Technique: Two-panel axial: CT | PSMA PET, 18F-PSMA tracer. acquired on Siemens Biograph mCT Flow 20.
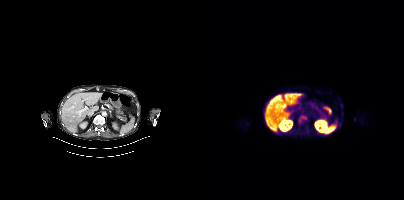
Findings: Coordinates are pixels of the whole 404×200 image, on the PET (right) panel. (showing 2 of 3 foci) PSMA-avid tumor lesion bounding box (x0, y0)-(x1, y1): (299, 115)-(306, 122). Small PSMA-avid focus (2 to 4 PET voxels across) near (center x, center y): (341, 105).